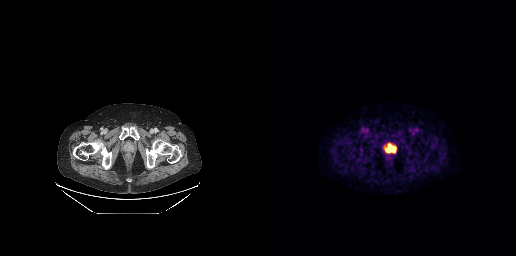
Coordinates are pixels of the whole 516×256 image, on the PET (right) panel. PSMA-avid tumor lesion bounding box (x0,y0,x1,y1): [385,143,396,152].